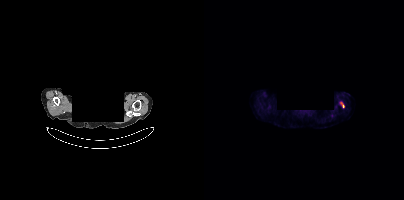
- facial anatomy redacted by setting a rectangular region of the head to black
- Paired axial CT (left) and PSMA PET (right), 18F-PSMA tracer
Findings: Coordinates are pixels of the whole 404×200 image, on the PET (right) panel. PSMA-avid tumor lesion bounding box (x1, y1, x2, y2): x1=340 y1=102 x2=344 y2=107.